Paired axial CT (left) and PSMA PET (right), 18F tracer. PET matrix 200×200, 4.1 mm in-plane voxel size.
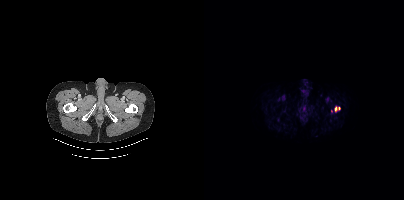
Coordinates are pixels of the whole 404×200 image, on the PET (right) panel. PSMA-avid tumor lesion bounding boxes:
| # | x0 | y0 | x1 | y1 |
|---|---|---|---|---|
| 1 | 334 | 106 | 340 | 112 |
Small PSMA-avid focus (2 to 4 PET voxels across) near (center x, center y): (331, 111).